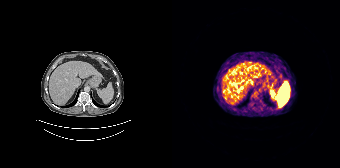
Negative for PSMA-avid disease on this slice.